Technique: Left: CT. Right: PSMA PET, same axial level, 18F-PSMA tracer. slice position z = -1344 mm.
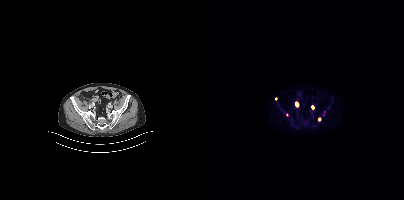
Findings: Coordinates are pixels of the whole 404×200 image, on the PET (right) panel. (showing 1 of 4 foci) Small PSMA-avid focus (2 to 4 PET voxels across) near (center x, center y): (312, 107).